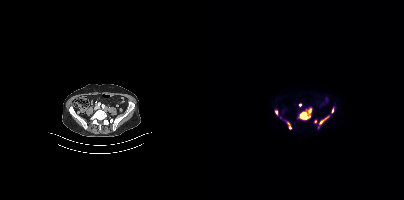
Coordinates are pixels of the whole 404×200 image, on the PET (right) panel. PSMA-avid tumor lesion bounding boxes:
| # | x0 | y0 | x1 | y1 |
|---|---|---|---|---|
| 1 | 300 | 112 | 310 | 119 |
| 2 | 319 | 116 | 329 | 124 |
| 3 | 287 | 122 | 291 | 128 |
| 4 | 308 | 109 | 311 | 113 |
| 5 | 275 | 110 | 277 | 114 |
| 6 | 331 | 108 | 333 | 112 |
Small PSMA-avid foci (2 to 4 PET voxels across) near (center x, center y): (300, 105); (280, 117); (315, 121).
Two-panel axial: CT | PSMA PET, [18F]PSMA-1007 tracer. PET matrix 200×200, 4.1 mm in-plane voxel size.